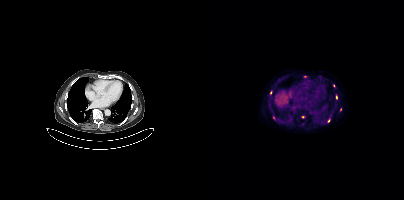
{"modality":"PSMA PET/CT","view":"axial","tracer":"[18F]PSMA-1007","image_size":[404,200],"boxes_on":"pet_panel","coord_format":"x0,y0,x1,y1","partial":true,"lesion_bboxes":[],"small_foci_centers":[[328,120],[336,97],[340,109],[273,117],[270,92],[333,85],[302,116]]}